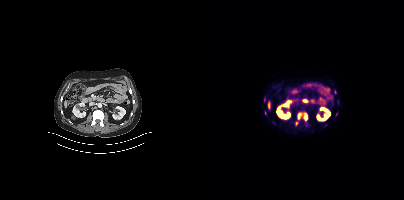
- Paired axial CT (left) and PSMA PET (right), 18F-PSMA tracer
- slice position z = -1234 mm
- PET matrix 200×200, 4.1 mm in-plane voxel size
Findings: Coordinates are pixels of the whole 404×200 image, on the PET (right) panel. (showing 4 of 6 foci) PSMA-avid tumor lesion bounding boxes (x0, y0)-(x1, y1): (304, 113)-(307, 120) / (298, 113)-(301, 119). Small PSMA-avid foci (2 to 4 PET voxels across) near (center x, center y): (264, 100) / (296, 123).